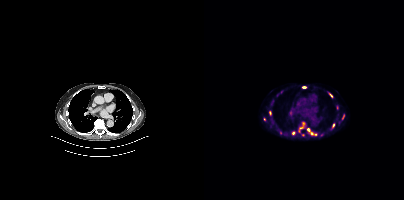
Coordinates are pixels of the whole 404×200 image, on the PET (right) panel. PSMA-avid tumor lesion bounding boxes (partial; 2 more foci not listed):
| # | x0 | y0 | x1 | y1 |
|---|---|---|---|---|
| 1 | 329 | 93 | 332 | 97 |
| 2 | 332 | 123 | 334 | 127 |
| 3 | 269 | 111 | 271 | 115 |
Small PSMA-avid foci (2 to 4 PET voxels across) near (center x, center y): (293, 132); (304, 87); (343, 116); (308, 129); (264, 119); (311, 133).
Left: CT. Right: PSMA PET, same axial level, [18F]PSMA-1007 tracer. Acquired on Siemens Biograph mCT Flow 20. Slice 276 of 413. PET matrix 200×200, 4.1 mm in-plane voxel size.